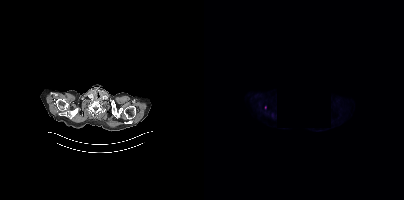
{"modality":"PSMA PET/CT","view":"axial","tracer":"[18F]PSMA-1007","image_size":[404,200],"boxes_on":"pet_panel","coord_format":"x0,y0,x1,y1","redaction":"rectangular block set to black","lesion_bboxes":[],"small_foci_centers":[[265,107]]}